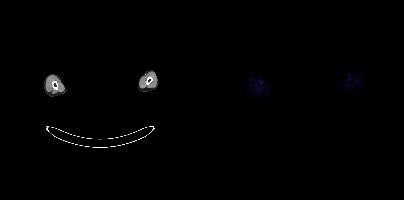
{"modality":"PSMA PET/CT","view":"axial","tracer":"18F-PSMA","image_size":[404,200],"boxes_on":"pet_panel","coord_format":"x0,y0,x1,y1","redaction":"face masked with black rectangle","psma_avid_lesions":false}